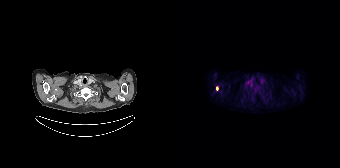
- Two-panel axial: CT | PSMA PET, [18F]PSMA-1007 tracer
Findings: Coordinates are pixels of the whole 340×168 image, on the PET (right) panel. PSMA-avid tumor lesion bounding box (x0,y0,x1,y1): [216,86,218,90].